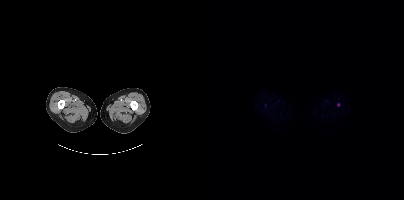
Left: CT. Right: PSMA PET, same axial level, 18F tracer. Acquired on Siemens Biograph mCT Flow 20. Slice 68 of 508. PET matrix 200×200, 4.1 mm in-plane voxel size. Coordinates are pixels of the whole 404×200 image, on the PET (right) panel. Small PSMA-avid foci (2 to 4 PET voxels across) near (center x, center y): (338, 105), (265, 104).